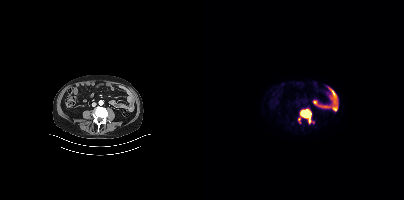
Technique: Two-panel axial: CT | PSMA PET, [18F]PSMA-1007 tracer. slice position z = -748 mm. PET matrix 200×200, 4.1 mm in-plane voxel size.
Findings: Coordinates are pixels of the whole 404×200 image, on the PET (right) panel. (showing 2 of 3 foci) PSMA-avid tumor lesion bounding boxes (x1, y1, x2, y2): x1=301 y1=109 x2=311 y2=122 / x1=299 y1=119 x2=300 y2=123.